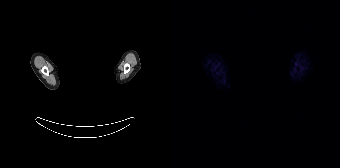
deidentification: head region blanked (face removed) | modality: PSMA PET/CT | tracer: 68Ga-PSMA | view: axial
No tumor lesions annotated on this slice.